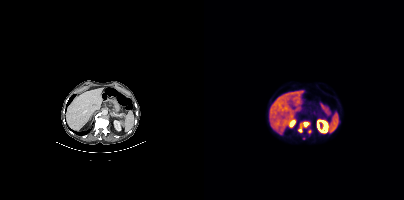
Coordinates are pixels of the whole 404×200 image, on the PET (right) panel. (showing 2 of 3 foci) PSMA-avid tumor lesion bounding boxes (x0,y0,x1,y1): [298,122,309,132]; [308,129,311,133].